- Two-panel axial: CT | PSMA PET, [18F]PSMA-1007 tracer
- acquired on Siemens Biograph mCT Flow 20
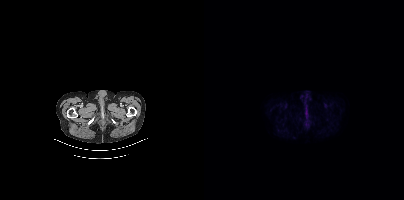
Findings: No PSMA-avid tumor lesions on this slice.